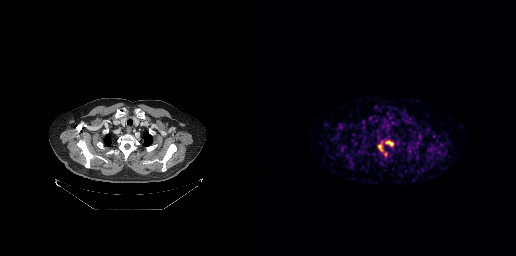
Technique: Two-panel axial: CT | PSMA PET, [68Ga]Ga-PSMA-11 tracer. acquired on GE Discovery 690. slice position z = -280 mm.
Findings: Coordinates are pixels of the whole 516×256 image, on the PET (right) panel. PSMA-avid tumor lesion bounding boxes (x0, y0)-(x1, y1): (385, 140)-(393, 146) | (378, 141)-(383, 151) | (384, 152)-(387, 156).